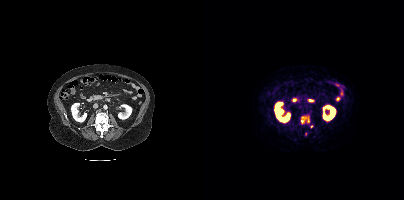
Coordinates are pixels of the whole 404×200 image, on the PET (right) panel. PSMA-avid tumor lesion bounding box (x0, y0)-(x1, y1): (301, 116)-(309, 124). Small PSMA-avid foci (2 to 4 PET voxels across) near (center x, center y): (311, 126) / (305, 133). Paired axial CT (left) and PSMA PET (right), 68Ga-PSMA tracer. Acquired on Siemens Biograph mCT Flow 20. Slice 187 of 444. PET matrix 200×200, 4.1 mm in-plane voxel size.